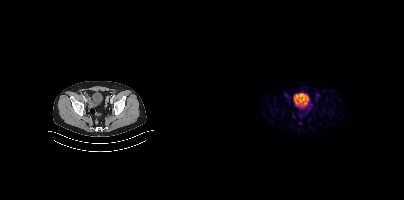
This slice has no annotated PSMA-avid lesion.